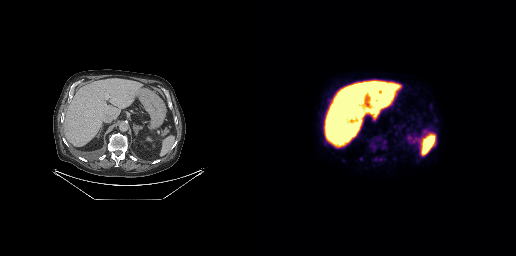
{"image_size":[516,256],"boxes_on":"pet_panel","coord_format":"x0,y0,x1,y1","partial":true,"lesion_bboxes":[],"modality":"PSMA PET/CT","view":"axial","tracer":"18F-PSMA"}